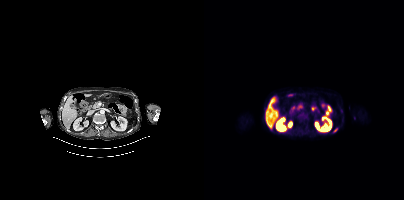
Findings: Coordinates are pixels of the whole 404×200 image, on the PET (right) panel. PSMA-avid tumor lesion bounding box (x0,y0,x1,y1): [333,128,337,132].
- Two-panel axial: CT | PSMA PET, 18F-PSMA tracer
- PET matrix 200×200, 4.1 mm in-plane voxel size